- Left: CT. Right: PSMA PET, same axial level, 18F tracer
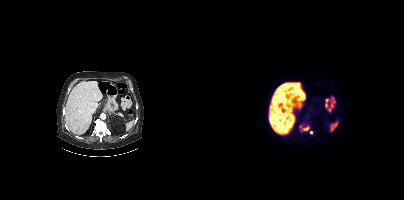
Findings: Coordinates are pixels of the whole 404×200 image, on the PET (right) panel. PSMA-avid tumor lesion bounding box (x1, y1, x2, y2): x1=299 y1=125 x2=309 y2=131. Small PSMA-avid focus (2 to 4 PET voxels across) near (center x, center y): (311, 132).